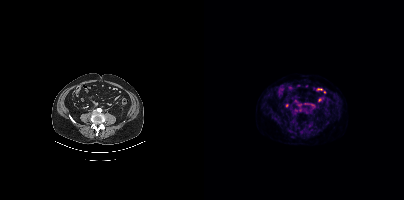
No tumor lesions annotated on this slice.